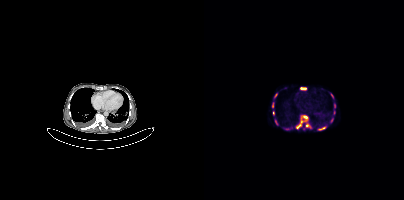
modality: PSMA PET/CT | tracer: 68Ga-PSMA | view: axial
Coordinates are pixels of the whole 404×200 image, on the PET (right) panel. (showing 10 of 14 foci) PSMA-avid tumor lesion bounding boxes (x0, y0)-(x1, y1): (296, 115)-(307, 128) / (318, 127)-(325, 130) / (300, 87)-(306, 89). Small PSMA-avid foci (2 to 4 PET voxels across) near (center x, center y): (307, 125) / (272, 104) / (334, 105) / (332, 95) / (331, 120) / (276, 94) / (275, 121).